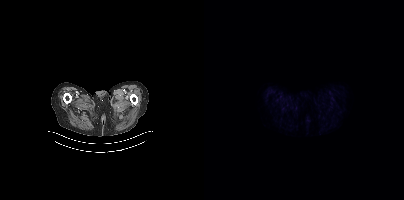
Paired axial CT (left) and PSMA PET (right), [18F]PSMA-1007 tracer. PET matrix 200×200, 4.1 mm in-plane voxel size. This slice has no annotated PSMA-avid lesion.